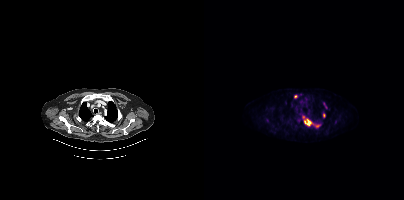
{"modality":"PSMA PET/CT","view":"axial","tracer":"[18F]PSMA-1007","image_size":[404,200],"boxes_on":"pet_panel","coord_format":"x0,y0,x1,y1","partial":true,"lesion_bboxes":[[304,119,311,126],[314,124,319,127],[323,102,327,108]],"small_foci_centers":[[295,96],[324,116],[305,99],[303,116]]}